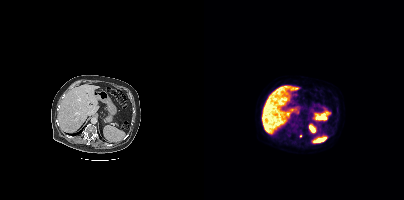
Coordinates are pixels of the whole 404×200 image, on the PET (right) panel. Small PSMA-avid focus (2 to 4 PET voxels across) near (center x, center y): (300, 135). Left: CT. Right: PSMA PET, same axial level, [18F]PSMA-1007 tracer. PET matrix 200×200, 4.1 mm in-plane voxel size.